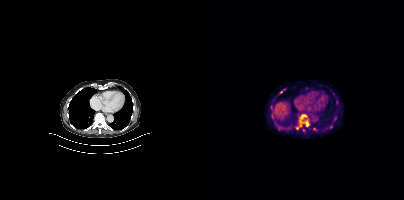
Coordinates are pixels of the whole 404×200 image, on the PET (right) panel. (showing 5 of 9 foci) PSMA-avid tumor lesion bounding box (x0, y0)-(x1, y1): (299, 114)-(309, 126). Small PSMA-avid foci (2 to 4 PET voxels across) near (center x, center y): (272, 116) / (281, 92) / (297, 128) / (330, 126).
modality: PSMA PET/CT | tracer: 18F-PSMA | view: axial